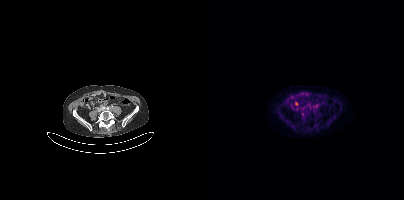
modality: PSMA PET/CT | tracer: 18F-PSMA | view: axial | PET matrix: 200×200
Only PSMA-avid lesion pieces thinner than 2 PET voxels on this slice (not listed).